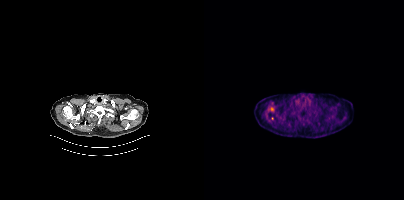
Technique: Left: CT. Right: PSMA PET, same axial level, 18F tracer.
Findings: Only PSMA-avid lesion pieces thinner than 2 PET voxels on this slice (not listed).